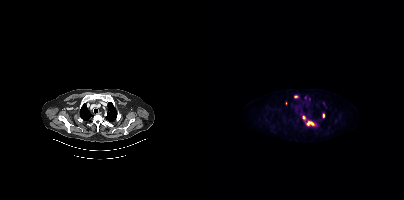
- Paired axial CT (left) and PSMA PET (right), [18F]PSMA-1007 tracer
- acquired on Siemens Biograph mCT Flow 20
- slice position z = -880 mm
- PET matrix 200×200, 4.1 mm in-plane voxel size
Findings: Coordinates are pixels of the whole 404×200 image, on the PET (right) panel. (showing 6 of 9 foci) PSMA-avid tumor lesion bounding boxes (x0, y0)-(x1, y1): (307, 121)-(315, 126) | (294, 95)-(298, 98). Small PSMA-avid foci (2 to 4 PET voxels across) near (center x, center y): (303, 117) | (323, 115) | (309, 99) | (323, 104).